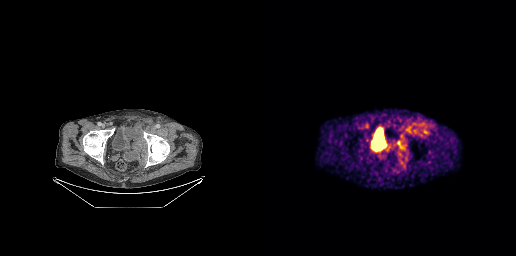
Coordinates are pixels of the whole 516×256 image, on the PET (right) panel. PSMA-avid tumor lesion bounding boxes (x0,y0,x1,y1): [397,137,404,149] [422,127,426,133] [416,129,422,134] [418,125,422,126].